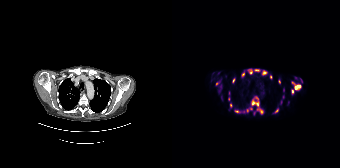
Coordinates are pixels of the whole 340×168 image, on the PET (right) panel. (showing 15 of 23 foci) PSMA-avid tumor lesion bounding boxes (x0, y0)-(x1, y1): (292, 81)-(301, 90) / (251, 97)-(259, 106) / (248, 69)-(252, 74) / (262, 70)-(267, 75) / (257, 108)-(263, 113) / (254, 69)-(259, 71) / (291, 89)-(293, 94) / (235, 110)-(240, 112) / (242, 72)-(244, 76) / (232, 78)-(234, 82). Small PSMA-avid foci (2 to 4 PET voxels across) near (center x, center y): (276, 110) / (271, 76) / (279, 81) / (217, 83) / (230, 105).